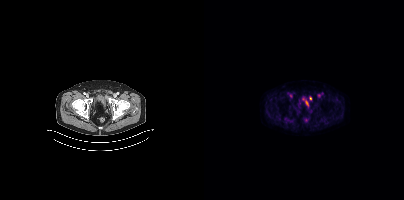
Technique: Left: CT. Right: PSMA PET, same axial level, 18F tracer. acquired on Siemens Biograph mCT Flow 20. slice position z = -1686 mm. PET matrix 200×200, 4.1 mm in-plane voxel size.
Findings: Coordinates are pixels of the whole 404×200 image, on the PET (right) panel. PSMA-avid tumor lesion bounding box (x0,y0,x1,y1): [284,117,291,122]. Small PSMA-avid focus (2 to 4 PET voxels across) near (center x, center y): (324, 119).